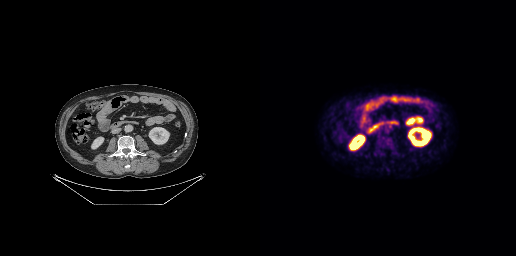
{"modality":"PSMA PET/CT","view":"axial","tracer":"[18F]PSMA-1007","image_size":[516,256],"boxes_on":"pet_panel","coord_format":"x0,y0,x1,y1","psma_avid_lesions":false}